modality: PSMA PET/CT | tracer: 18F | view: axial
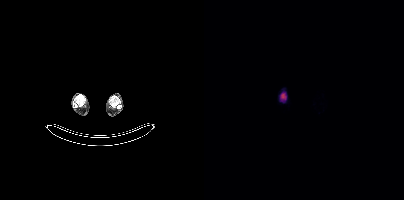
Coordinates are pixels of the whole 404×200 image, on the PET (right) panel. PSMA-avid tumor lesion bounding box (x1, y1, x2, y2): x1=281 y1=93 x2=285 y2=99.